Two-panel axial: CT | PSMA PET, 18F-PSMA tracer. PET matrix 168×168, 4.1 mm in-plane voxel size.
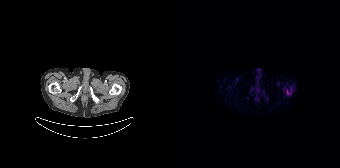
Only PSMA-avid lesion pieces thinner than 2 PET voxels on this slice (not listed).